Technique: Paired axial CT (left) and PSMA PET (right), 18F-PSMA tracer. acquired on Siemens Biograph mCT Flow 20. PET matrix 200×200, 4.1 mm in-plane voxel size.
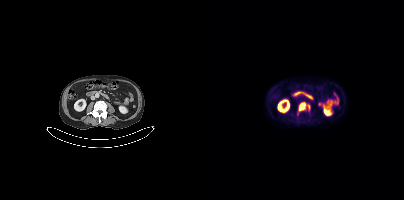
Findings: Coordinates are pixels of the whole 404×200 image, on the PET (right) panel. PSMA-avid tumor lesion bounding box (x1, y1, x2, y2): x1=298 y1=102 x2=310 y2=111.